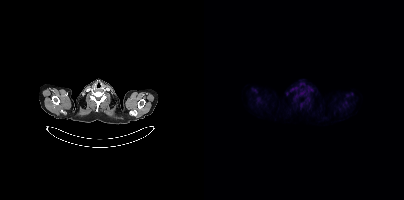
Findings: No tumor lesions annotated on this slice.
Technique: Left: CT. Right: PSMA PET, same axial level, 18F tracer. PET matrix 200×200, 4.1 mm in-plane voxel size.